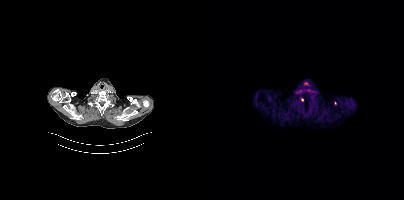
Coordinates are pixels of the whole 404×200 image, on the PET (right) panel. (showing 1 of 2 foci) Small PSMA-avid focus (2 to 4 PET voxels across) near (center x, center y): (302, 99).